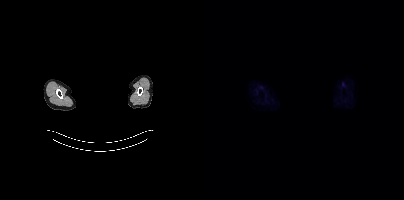
Two-panel axial: CT | PSMA PET, 18F-PSMA tracer. Acquired on Siemens Biograph mCT Flow 20. A rectangle over the head was blacked out to remove identifiable facial features. Negative for PSMA-avid disease on this slice.